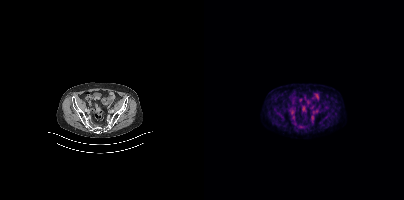
- Left: CT. Right: PSMA PET, same axial level, [18F]PSMA-1007 tracer
- acquired on Siemens Biograph mCT Flow 20
Findings: No PSMA-avid tumor lesions on this slice.